- Paired axial CT (left) and PSMA PET (right), 18F-PSMA tracer
- acquired on Siemens Biograph mCT Flow 20
- slice 134 of 391
- PET matrix 200×200, 4.1 mm in-plane voxel size
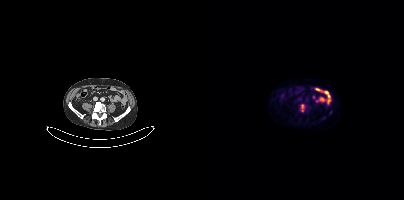
Findings: Coordinates are pixels of the whole 404×200 image, on the PET (right) panel. PSMA-avid tumor lesion bounding box (x1, y1, x2, y2): x1=301 y1=104 x2=304 y2=111.